Left: CT. Right: PSMA PET, same axial level, 68Ga-PSMA tracer. Acquired on Siemens Biograph 64-4R TruePoint. Slice 142 of 195. PET matrix 168×168, 4.1 mm in-plane voxel size.
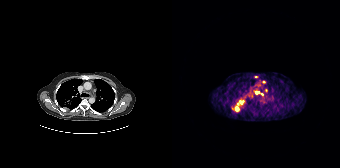
Coordinates are pixels of the whole 340×168 image, on the PET (right) panel. (showing 5 of 6 foci) PSMA-avid tumor lesion bounding boxes (x0, y0)-(x1, y1): (232, 98)-(244, 111); (254, 90)-(263, 95). Small PSMA-avid foci (2 to 4 PET voxels across) near (center x, center y): (256, 76); (264, 82); (266, 90).